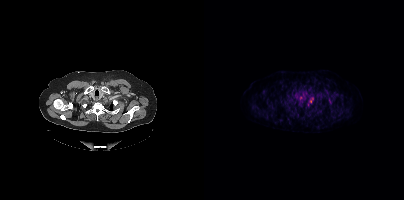
Paired axial CT (left) and PSMA PET (right), 18F-PSMA tracer. Coordinates are pixels of the whole 404×200 image, on the PET (right) panel. Small PSMA-avid focus (2 to 4 PET voxels across) near (center x, center y): (331, 99).